Technique: Left: CT. Right: PSMA PET, same axial level, 68Ga tracer. PET matrix 256×256, 2.7 mm in-plane voxel size.
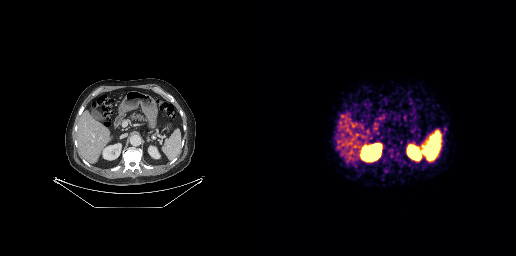
Findings: No PSMA-avid tumor lesions on this slice.